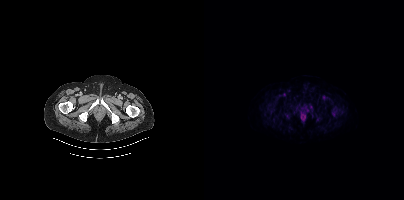
modality: PSMA PET/CT | tracer: 18F | view: axial
Coordinates are pixels of the whole 404×200 image, on the PET (right) panel. (showing 4 of 6 foci) PSMA-avid tumor lesion bounding boxes (x0, y0)-(x1, y1): (286, 113)-(290, 118) / (333, 111)-(337, 115) / (295, 105)-(299, 109). Small PSMA-avid focus (2 to 4 PET voxels across) near (center x, center y): (341, 112).